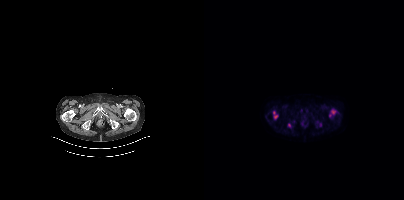
{"image_size":[404,200],"boxes_on":"pet_panel","coord_format":"x0,y0,x1,y1","partial":true,"lesion_bboxes":[[273,111,277,119],[331,110,335,114],[288,123,291,127]],"small_foci_centers":[[320,124]],"modality":"PSMA PET/CT","view":"axial","tracer":"18F"}